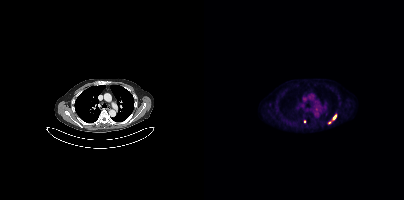
Coordinates are pixels of the whole 404×200 image, on the PET (right) panel. PSMA-avid tumor lesion bounding boxes:
| # | x0 | y0 | x1 | y1 |
|---|---|---|---|---|
| 1 | 333 | 115 | 336 | 119 |
Small PSMA-avid foci (2 to 4 PET voxels across) near (center x, center y): (304, 121); (329, 122).
Left: CT. Right: PSMA PET, same axial level, 18F-PSMA tracer.